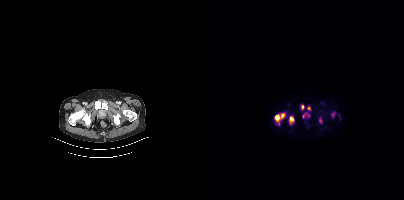
{"modality":"PSMA PET/CT","view":"axial","tracer":"[18F]PSMA-1007","image_size":[404,200],"boxes_on":"pet_panel","coord_format":"x0,y0,x1,y1","partial":true,"lesion_bboxes":[[289,116,293,123],[275,115,279,120]],"small_foci_centers":[[282,115],[320,120],[309,107],[302,106]]}